Two-panel axial: CT | PSMA PET, 18F-PSMA tracer. PET matrix 200×200, 4.1 mm in-plane voxel size. Any black rectangle over the head is a privacy mask, not anatomy.
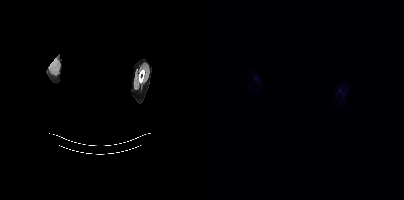
This slice has no annotated PSMA-avid lesion.